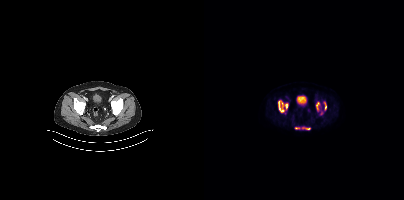
Coordinates are pixels of the whole 404×200 image, on the PET (right) panel. PSMA-avid tumor lesion bounding boxes (x0,y0,x1,y1): [278,100,288,112], [316,102,320,111], [323,101,326,110], [302,127,310,129], [295,127,299,129]. Small PSMA-avid focus (2 to 4 PET voxels across) near (center x, center y): (321, 113).